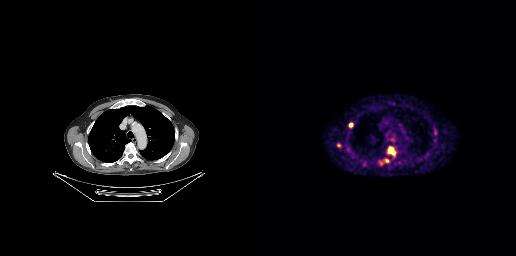
Coordinates are pixels of the whole 516×256 image, on the PET (right) panel. PSMA-avid tumor lesion bounding boxes (x0,y0,x1,y1): [388,147,394,154]; [380,159,389,164]; [349,123,352,127]. Small PSMA-avid focus (2 to 4 PET voxels across) near (center x, center y): (338, 145).
modality: PSMA PET/CT | tracer: [68Ga]Ga-PSMA-11 | view: axial | PET matrix: 256×256